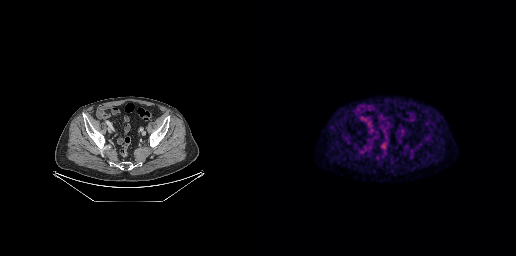
Findings: No tumor lesions annotated on this slice.
- Paired axial CT (left) and PSMA PET (right), 18F-PSMA tracer